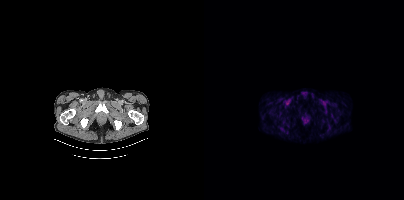
No PSMA-avid tumor lesions on this slice.